A rectangle over the head was blacked out to remove identifiable facial features.
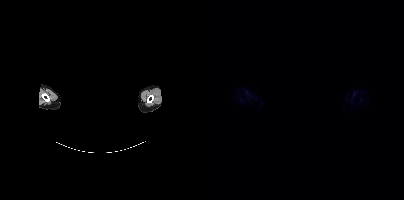
No tumor lesions annotated on this slice.